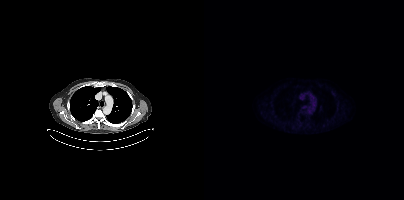
Two-panel axial: CT | PSMA PET, 18F tracer. Acquired on Siemens Biograph mCT Flow 20. No PSMA-avid tumor lesions on this slice.